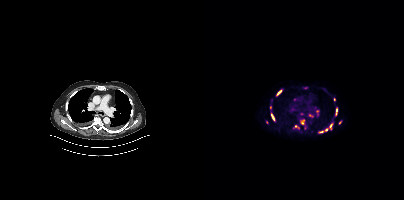
Technique: Left: CT. Right: PSMA PET, same axial level, 18F tracer. slice 323 of 444. PET matrix 200×200, 4.1 mm in-plane voxel size.
Findings: Coordinates are pixels of the whole 404×200 image, on the PET (right) panel. (showing 10 of 13 foci) PSMA-avid tumor lesion bounding boxes (x1, y1, x2, y2): x1=318 y1=123 x2=333 y2=133 / x1=300 y1=119 x2=304 y2=124 / x1=335 y1=107 x2=337 y2=115 / x1=271 y1=113 x2=274 y2=120 / x1=276 y1=90 x2=281 y2=95 / x1=293 y1=125 x2=299 y2=128 / x1=333 y1=97 x2=335 y2=101. Small PSMA-avid foci (2 to 4 PET voxels across) near (center x, center y): (340, 122) / (270, 107) / (309, 115).